modality: PSMA PET/CT | tracer: [18F]PSMA-1007 | view: axial | de-identification: face masked with black rectangle
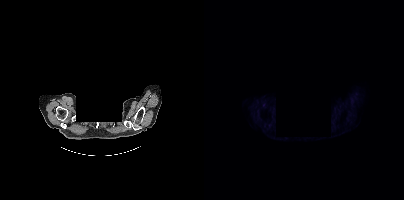
Negative for PSMA-avid disease on this slice.